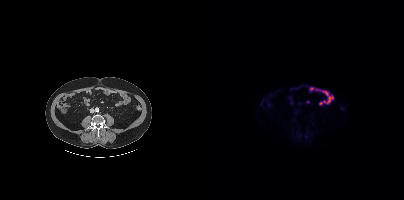
Technique: Paired axial CT (left) and PSMA PET (right), 18F tracer. acquired on Siemens Biograph mCT Flow 20. slice 139 of 417.
Findings: Negative for PSMA-avid disease on this slice.